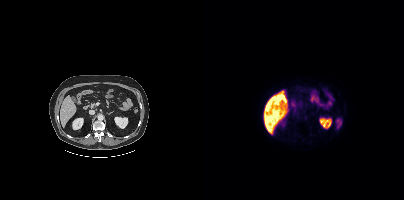
This slice has no annotated PSMA-avid lesion.